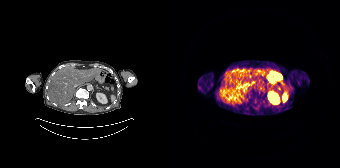
{"modality":"PSMA PET/CT","view":"axial","tracer":"[68Ga]Ga-PSMA-11","image_size":[340,168],"boxes_on":"pet_panel","coord_format":"x0,y0,x1,y1","psma_avid_lesions":false}